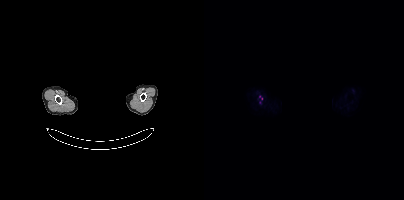
The face region was removed for patient privacy by blanking a rectangle over the head. Two-panel axial: CT | PSMA PET, 18F tracer. Acquired on Siemens Biograph mCT Flow 20. Coordinates are pixels of the whole 404×200 image, on the PET (right) panel. Small PSMA-avid focus (2 to 4 PET voxels across) near (center x, center y): (260, 97).